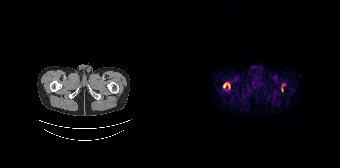
{"modality":"PSMA PET/CT","view":"axial","tracer":"[68Ga]Ga-PSMA-11","image_size":[340,168],"boxes_on":"pet_panel","coord_format":"x0,y0,x1,y1","partial":true,"lesion_bboxes":[[223,82,229,88]]}